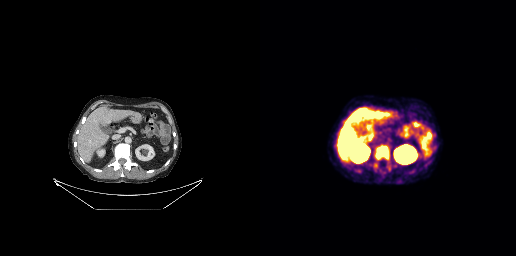
{"image_size":[516,256],"boxes_on":"pet_panel","coord_format":"x0,y0,x1,y1","lesion_bboxes":[[375,145,388,159]],"modality":"PSMA PET/CT","view":"axial","tracer":"[18F]PSMA-1007"}